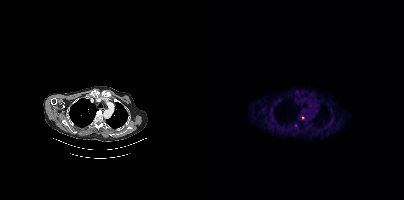
{"modality":"PSMA PET/CT","view":"axial","tracer":"18F","image_size":[404,200],"boxes_on":"pet_panel","coord_format":"x0,y0,x1,y1","lesion_bboxes":[],"small_foci_centers":[[302,117]]}